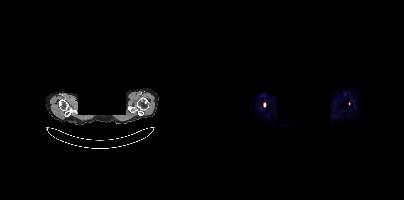
Paired axial CT (left) and PSMA PET (right), 18F-PSMA tracer. Slice position z = -1106 mm. Privacy masking over the head, with the pixels inside a rectangle set to black. Coordinates are pixels of the whole 404×200 image, on the PET (right) panel. (showing 1 of 2 foci) Small PSMA-avid focus (2 to 4 PET voxels across) near (center x, center y): (264, 104).